Technique: Left: CT. Right: PSMA PET, same axial level, [18F]PSMA-1007 tracer.
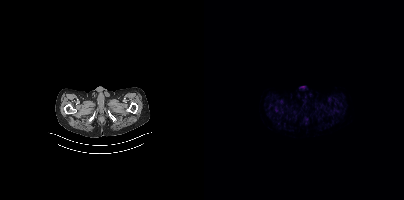
Findings: This slice has no annotated PSMA-avid lesion.